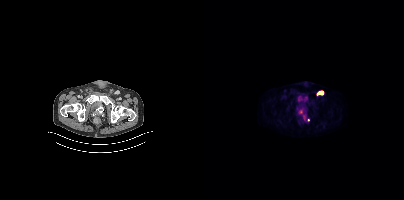
Coordinates are pixels of the whole 404×200 image, on the PET (right) panel. PSMA-avid tumor lesion bounding box (x0,y0,x1,y1): [317,91,323,95]. Small PSMA-avid foci (2 to 4 PET voxels across) near (center x, center y): (301, 111) (308, 120).